Paired axial CT (left) and PSMA PET (right), [18F]PSMA-1007 tracer. Slice 81 of 165. PET matrix 168×168, 4.1 mm in-plane voxel size.
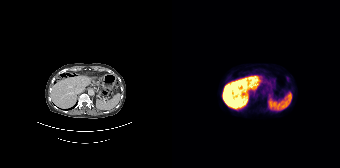
No tumor lesions annotated on this slice.